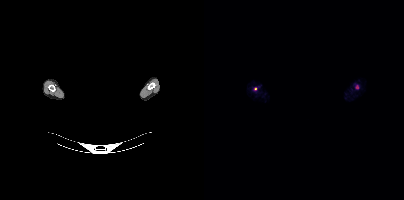
Coordinates are pixels of the whole 404×200 image, on the PET (right) panel. PSMA-avid tumor lesion bounding boxes:
| # | x0 | y0 | x1 | y1 |
|---|---|---|---|---|
| 1 | 355 | 84 | 359 | 89 |
| 2 | 253 | 87 | 257 | 90 |
Face de-identified by blanking a block of the head. Paired axial CT (left) and PSMA PET (right), 18F tracer. Slice 367 of 373.